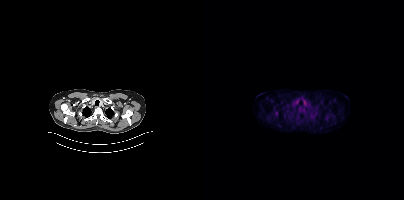
{"modality":"PSMA PET/CT","view":"axial","tracer":"18F","image_size":[404,200],"boxes_on":"pet_panel","coord_format":"x0,y0,x1,y1","lesion_bboxes":[],"small_foci_centers":[[276,112]]}